Paired axial CT (left) and PSMA PET (right), [18F]PSMA-1007 tracer. Slice 40 of 417.
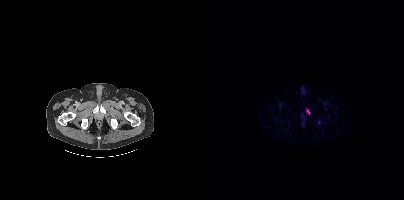
Coordinates are pixels of the whole 404×200 image, on the PET (right) panel. PSMA-avid tumor lesion bounding boxes:
| # | x0 | y0 | x1 | y1 |
|---|---|---|---|---|
| 1 | 307 | 109 | 309 | 113 |